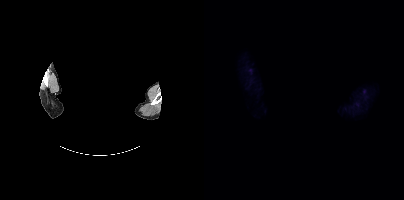
redaction: privacy mask over head | modality: PSMA PET/CT | tracer: [18F]PSMA-1007 | view: axial
Negative for PSMA-avid disease on this slice.